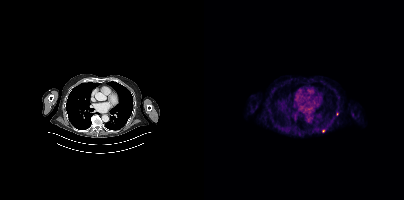
{"modality":"PSMA PET/CT","view":"axial","tracer":"18F-PSMA","image_size":[404,200],"boxes_on":"pet_panel","coord_format":"x0,y0,x1,y1","partial":true,"lesion_bboxes":[]}